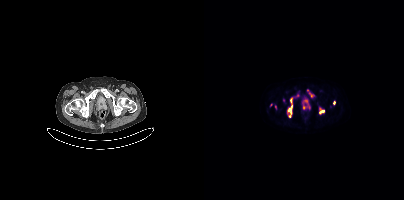
modality: PSMA PET/CT | tracer: 18F-PSMA | view: axial | PET matrix: 200×200
Coordinates are pixels of the whole 404×200 image, on the PET (right) panel. (showing 10 of 11 foci) PSMA-avid tumor lesion bounding boxes (x0, y0)-(x1, y1): (287, 105)-(292, 116) | (307, 89)-(312, 95) | (295, 94)-(299, 97) | (303, 105)-(305, 109) | (319, 110)-(323, 113). Small PSMA-avid foci (2 to 4 PET voxels across) near (center x, center y): (306, 100) | (275, 106) | (290, 100) | (334, 103) | (271, 105).